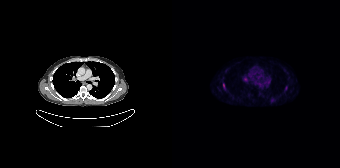
Left: CT. Right: PSMA PET, same axial level, [18F]PSMA-1007 tracer. Coordinates are pixels of the whole 340×168 image, on the PET (right) panel. Small PSMA-avid focus (2 to 4 PET voxels across) near (center x, center y): (224, 87).